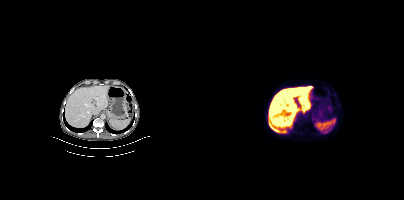
{"modality":"PSMA PET/CT","view":"axial","tracer":"[18F]PSMA-1007","image_size":[404,200],"boxes_on":"pet_panel","coord_format":"x0,y0,x1,y1","psma_avid_lesions":false}